Two-panel axial: CT | PSMA PET, 18F tracer. Slice position z = -1499 mm.
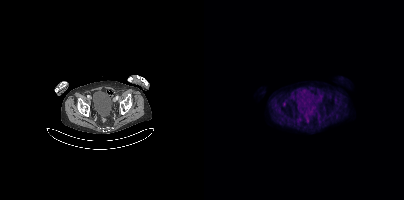
Only PSMA-avid lesion pieces thinner than 2 PET voxels on this slice (not listed).